Technique: Paired axial CT (left) and PSMA PET (right), 18F-PSMA tracer.
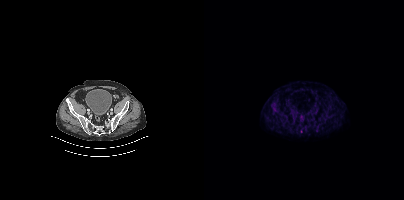
Findings: Only PSMA-avid lesion pieces thinner than 2 PET voxels on this slice (not listed).